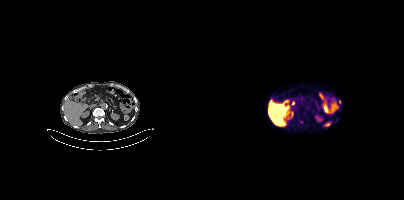
{"modality":"PSMA PET/CT","view":"axial","tracer":"[18F]PSMA-1007","image_size":[404,200],"boxes_on":"pet_panel","coord_format":"x0,y0,x1,y1","lesion_bboxes":[],"small_foci_centers":[[339,102],[301,121]]}